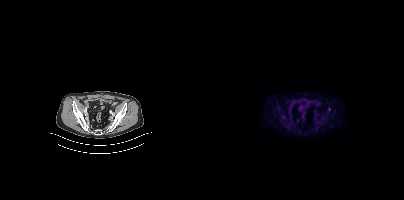
Only PSMA-avid lesion pieces thinner than 2 PET voxels on this slice (not listed). Two-panel axial: CT | PSMA PET, [18F]PSMA-1007 tracer. Acquired on Siemens Biograph mCT Flow 20.